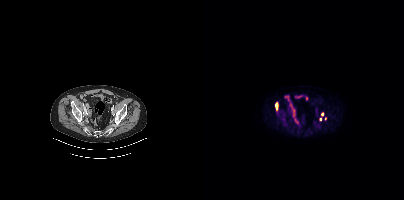
Technique: Two-panel axial: CT | PSMA PET, 18F-PSMA tracer. slice 100 of 401.
Findings: Coordinates are pixels of the whole 404×200 image, on the PET (right) panel. (showing 3 of 4 foci) PSMA-avid tumor lesion bounding box (x0,y0,x1,y1): [275,103,277,109]. Small PSMA-avid foci (2 to 4 PET voxels across) near (center x, center y): (322, 114) (320, 119).